- Left: CT. Right: PSMA PET, same axial level, 18F-PSMA tracer
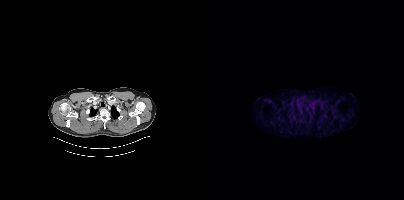
Findings: Negative for PSMA-avid disease on this slice.